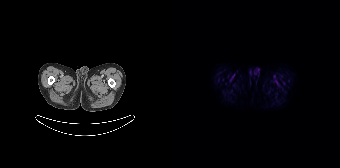
Paired axial CT (left) and PSMA PET (right), 18F-PSMA tracer. Slice position z = -1475 mm. No PSMA-avid tumor lesions on this slice.